Left: CT. Right: PSMA PET, same axial level, [18F]PSMA-1007 tracer. Acquired on Siemens Biograph 64-4R TruePoint. Slice 21 of 165. PET matrix 168×168, 4.1 mm in-plane voxel size.
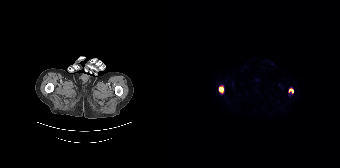
Coordinates are pixels of the whole 340×168 image, on the PET (right) panel. PSMA-avid tumor lesion bounding boxes (x0,y0,x1,y1): [218,85,223,93] [289,88,293,93].